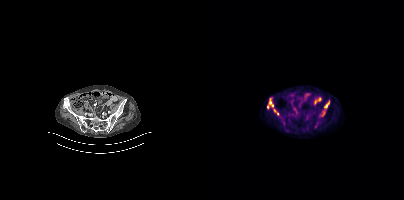
Coordinates are pixels of the whole 404×200 image, on the PET (right) panel. PSMA-avid tumor lesion bounding box (x0,y0,x1,y1): [267,100,278,115]. Small PSMA-avid focus (2 to 4 PET voxels across) near (center x, center y): (326, 106).